Two-panel axial: CT | PSMA PET, 68Ga-PSMA tracer. Acquired on GE Discovery 690. PET matrix 256×256, 2.7 mm in-plane voxel size. Facial anatomy redacted by setting a rectangular region of the head to black.
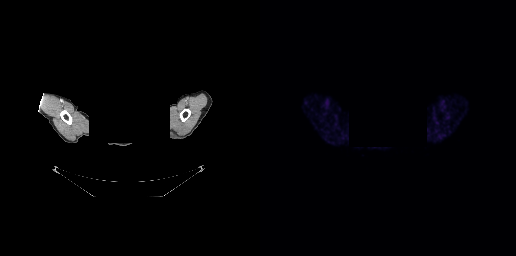
Negative for PSMA-avid disease on this slice.